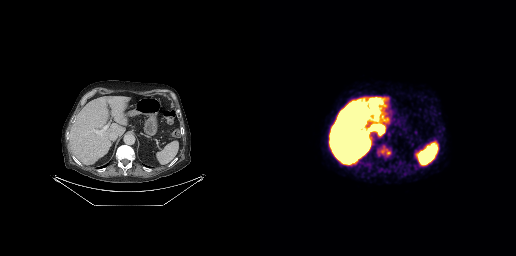
Coordinates are pixels of the whole 516×256 image, on the PET (right) panel. PSMA-avid tumor lesion bounding box (x0,y0,x1,y1): [378,146,391,156].
modality: PSMA PET/CT | tracer: [18F]PSMA-1007 | view: axial | PET matrix: 256×256